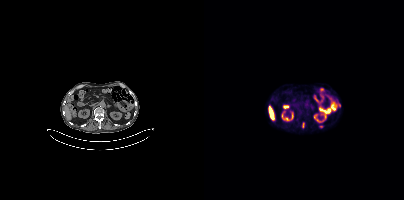
{"modality":"PSMA PET/CT","view":"axial","tracer":"18F","image_size":[404,200],"boxes_on":"pet_panel","coord_format":"x0,y0,x1,y1","lesion_bboxes":[[302,122,304,127]],"small_foci_centers":[[320,126],[339,104]]}